- Two-panel axial: CT | PSMA PET, 18F tracer
- acquired on Siemens Biograph mCT Flow 20
- slice 320 of 413
- PET matrix 200×200, 4.1 mm in-plane voxel size
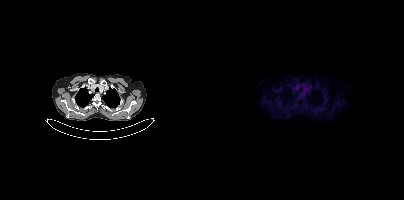
Findings: Negative for PSMA-avid disease on this slice.